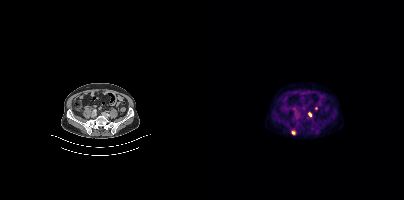
Coordinates are pixels of the whole 404×200 image, on the PET (right) panel. PSMA-avid tumor lesion bounding boxes (x1, y1, x2, y2): x1=291 y1=129 x2=296 y2=135 | x1=308 y1=112 x2=311 y2=116.